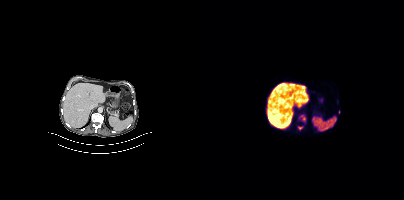
Coordinates are pixels of the whole 404×200 image, on the PET (right) panel. (showing 2 of 3 foci) Small PSMA-avid foci (2 to 4 PET voxels across) near (center x, center y): (300, 128), (303, 118).